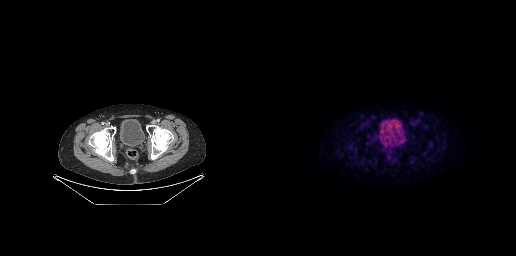
modality: PSMA PET/CT | tracer: 18F | view: axial | PET matrix: 256×256
Negative for PSMA-avid disease on this slice.